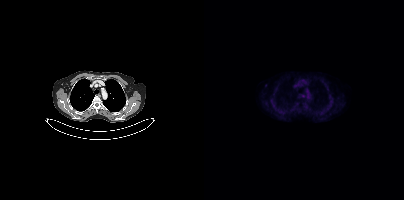
This slice has no annotated PSMA-avid lesion.